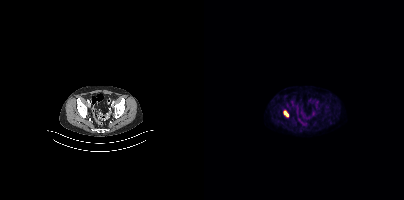
- Paired axial CT (left) and PSMA PET (right), 18F-PSMA tracer
- acquired on Siemens Biograph mCT Flow 20
- slice position z = -950 mm
Findings: Coordinates are pixels of the whole 404×200 image, on the PET (right) panel. PSMA-avid tumor lesion bounding box (x0, y0)-(x1, y1): (284, 111)-(288, 116).